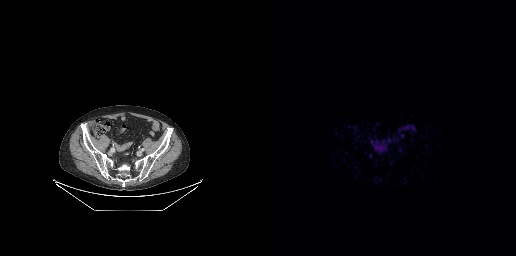
No PSMA-avid tumor lesions on this slice.